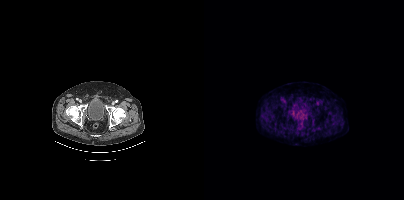
This slice has no annotated PSMA-avid lesion. Left: CT. Right: PSMA PET, same axial level, [18F]PSMA-1007 tracer. Slice 89 of 448.